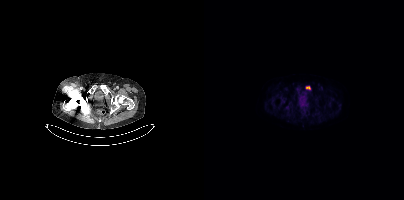
{"image_size":[404,200],"boxes_on":"pet_panel","coord_format":"x0,y0,x1,y1","lesion_bboxes":[[306,86,310,89]],"modality":"PSMA PET/CT","view":"axial","tracer":"18F"}